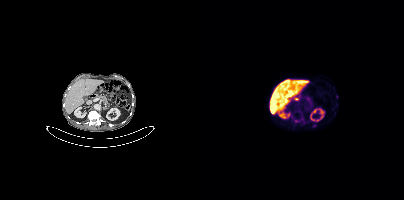
No tumor lesions annotated on this slice. Left: CT. Right: PSMA PET, same axial level, 18F tracer. Slice 168 of 354.